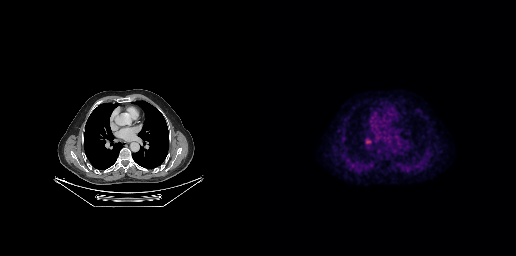
Coordinates are pixels of the whole 516×256 image, on the PET (right) panel. PSMA-avid tumor lesion bounding boxes:
| # | x0 | y0 | x1 | y1 |
|---|---|---|---|---|
| 1 | 365 | 137 | 372 | 145 |
Small PSMA-avid focus (2 to 4 PET voxels across) near (center x, center y): (377, 141).
Left: CT. Right: PSMA PET, same axial level, 18F tracer.